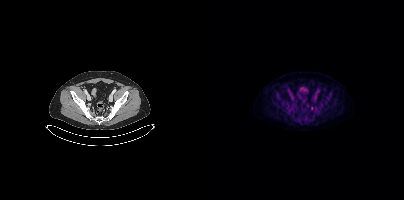
Left: CT. Right: PSMA PET, same axial level, [18F]PSMA-1007 tracer. Acquired on Siemens Biograph mCT Flow 20. Only PSMA-avid lesion pieces thinner than 2 PET voxels on this slice (not listed).